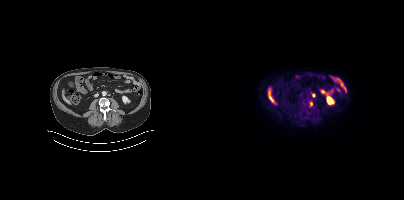
{"image_size":[404,200],"boxes_on":"pet_panel","coord_format":"x0,y0,x1,y1","lesion_bboxes":[],"small_foci_centers":[[311,103],[313,94]],"modality":"PSMA PET/CT","view":"axial","tracer":"[18F]PSMA-1007"}